modality: PSMA PET/CT | tracer: [18F]PSMA-1007 | view: axial
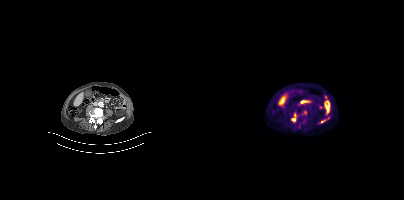
Coordinates are pixels of the whole 404×200 image, on the PET (right) panel. (showing 2 of 3 foci) PSMA-avid tumor lesion bounding box (x1, y1, x2, y2): x1=291 y1=112 x2=296 y2=122. Small PSMA-avid focus (2 to 4 PET voxels across) near (center x, center y): (298, 126).